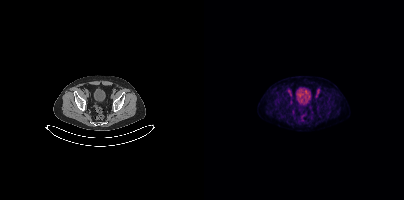
Findings: Negative for PSMA-avid disease on this slice.
Technique: Left: CT. Right: PSMA PET, same axial level, 18F tracer. acquired on Siemens Biograph mCT Flow 20.